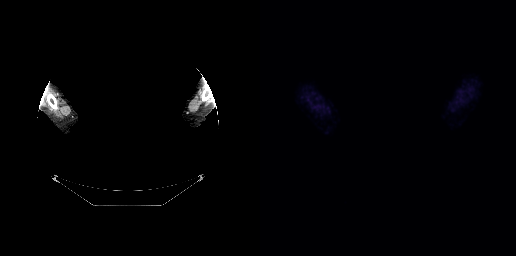
Any black rectangle over the head is a privacy mask, not anatomy.
No tumor lesions annotated on this slice.